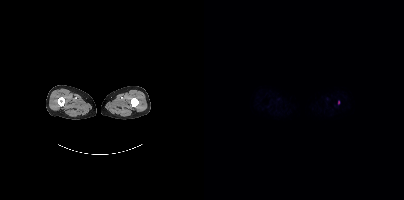
Coordinates are pixels of the whole 404×200 image, on the PET (right) panel. Small PSMA-avid focus (2 to 4 PET voxels across) near (center x, center y): (338, 102).